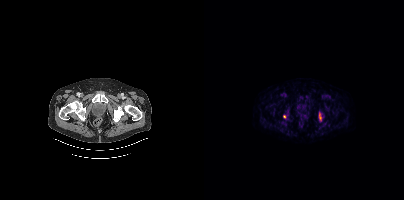
Coordinates are pixels of the whole 404×200 image, on the PET (right) panel. PSMA-avid tumor lesion bounding box (x0,y0,x1,y1): [319,113,321,120]. Small PSMA-avid focus (2 to 4 PET voxels across) near (center x, center y): (284, 116).